Technique: Paired axial CT (left) and PSMA PET (right), 68Ga-PSMA tracer.
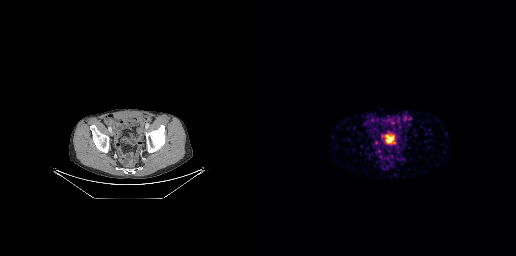
Findings: This slice has no annotated PSMA-avid lesion.